modality: PSMA PET/CT | tracer: [18F]PSMA-1007 | view: axial | PET matrix: 200×200
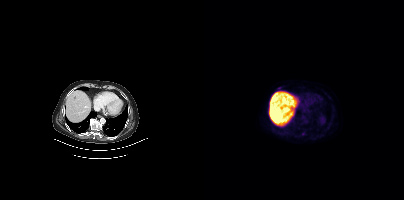
Only PSMA-avid lesion pieces thinner than 2 PET voxels on this slice (not listed).